modality: PSMA PET/CT | tracer: 18F | view: axial | PET matrix: 200×200
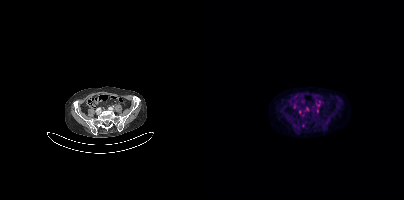
Coordinates are pixels of the whole 404×200 image, on the PET (right) panel. (showing 2 of 4 foci) Small PSMA-avid foci (2 to 4 PET voxels across) near (center x, center y): (307, 108); (299, 112).